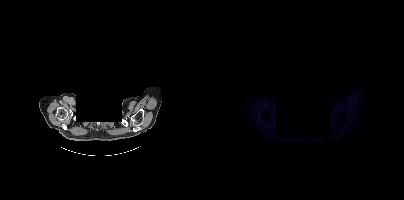
Findings: No PSMA-avid tumor lesions on this slice.
- head region blanked for anonymization (face removed)
- Two-panel axial: CT | PSMA PET, 18F-PSMA tracer
- PET matrix 200×200, 4.1 mm in-plane voxel size